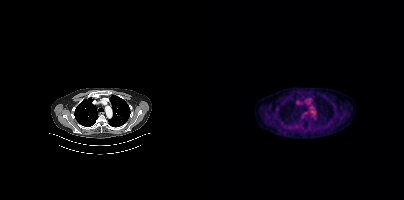
modality: PSMA PET/CT | tracer: [18F]PSMA-1007 | view: axial | PET matrix: 200×200
Negative for PSMA-avid disease on this slice.